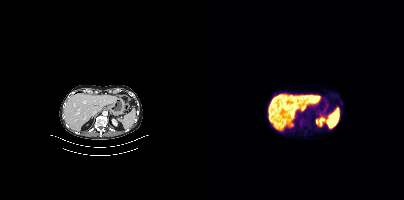
modality: PSMA PET/CT | tracer: 18F-PSMA | view: axial
Negative for PSMA-avid disease on this slice.